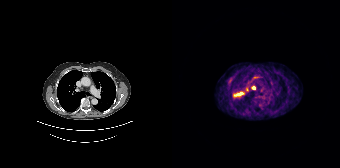
modality: PSMA PET/CT | tracer: 68Ga-PSMA | view: axial | PET matrix: 168×168
Coordinates are pixels of the whole 340×168 image, on the PET (right) panel. Small PSMA-avid foci (2 to 4 PET voxels across) near (center x, center y): (253, 87) / (261, 90) / (230, 81).